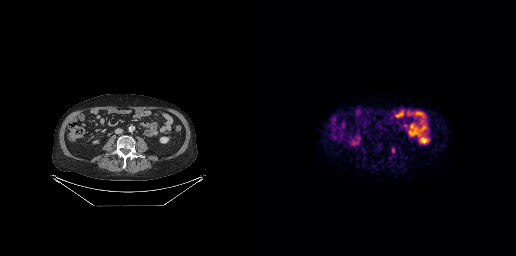
Coordinates are pixels of the whole 516×256 image, on the PET (right) panel. PSMA-avid tumor lesion bounding box (x0, y0)-(x1, y1): (392, 148)-(394, 152).